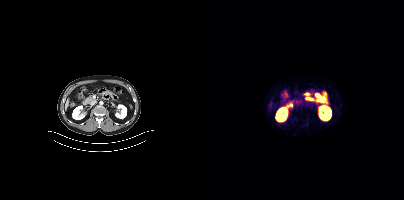
{"modality":"PSMA PET/CT","view":"axial","tracer":"[68Ga]Ga-PSMA-11","image_size":[404,200],"boxes_on":"pet_panel","coord_format":"x0,y0,x1,y1","psma_avid_lesions":false}